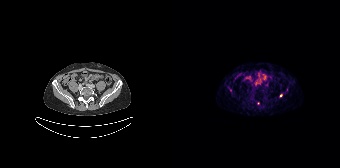
Coordinates are pixels of the whole 340×168 image, on the PET (right) panel. Small PSMA-avid foci (2 to 4 PET voxels across) near (center x, center y): (281, 95) (258, 103).